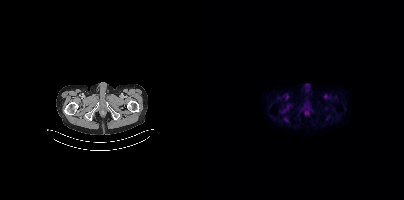
modality: PSMA PET/CT | tracer: [18F]PSMA-1007 | view: axial
Negative for PSMA-avid disease on this slice.